Technique: Paired axial CT (left) and PSMA PET (right), [18F]PSMA-1007 tracer. acquired on Siemens Biograph mCT Flow 20.
Note: Any black rectangle over the head is a privacy mask, not anatomy.
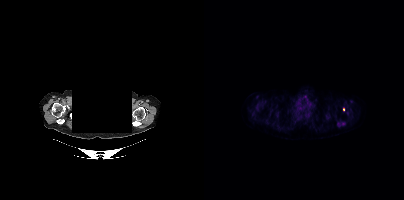
Findings: Coordinates are pixels of the whole 404×200 image, on the PET (right) panel. PSMA-avid tumor lesion bounding box (x1, y1, x2, y2): x1=337 y1=122 x2=344 y2=126. Small PSMA-avid foci (2 to 4 PET voxels across) near (center x, center y): (303, 106); (343, 109); (300, 118).